modality: PSMA PET/CT | tracer: 18F | view: axial | PET matrix: 200×200
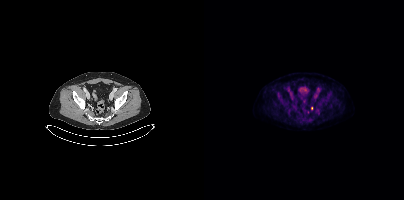
Coordinates are pixels of the whole 404×200 image, on the PET (right) panel. Small PSMA-avid focus (2 to 4 PET voxels across) near (center x, center y): (311, 108).